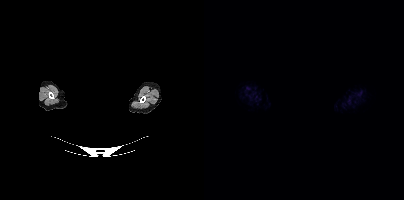
Two-panel axial: CT | PSMA PET, 18F-PSMA tracer. Acquired on Siemens Biograph mCT Flow 20. Slice 391 of 405. PET matrix 200×200, 4.1 mm in-plane voxel size. An anonymization step blacked out a rectangle over the head in this scan. No tumor lesions annotated on this slice.